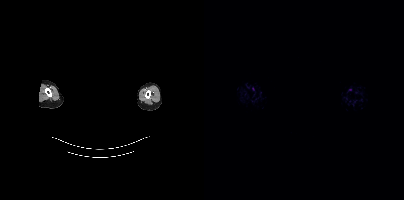
No tumor lesions annotated on this slice.
modality: PSMA PET/CT | tracer: 18F-PSMA | view: axial | redaction: rectangular block over head set to black